Two-panel axial: CT | PSMA PET, [18F]PSMA-1007 tracer. Acquired on Siemens Biograph mCT Flow 20. Slice position z = -1482 mm. PET matrix 200×200, 4.1 mm in-plane voxel size.
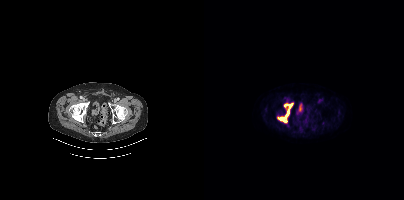
Coordinates are pixels of the whole 404×200 image, on the PET (right) panel. PSMA-avid tumor lesion bounding boxes:
| # | x0 | y0 | x1 | y1 |
|---|---|---|---|---|
| 1 | 278 | 103 | 292 | 122 |
Small PSMA-avid focus (2 to 4 PET voxels across) near (center x, center y): (285, 105).